Left: CT. Right: PSMA PET, same axial level, 18F tracer.
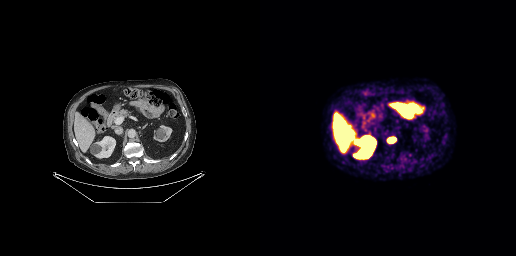
Coordinates are pixels of the whole 516×256 image, on the PET (right) panel. PSMA-avid tumor lesion bounding box (x0,y0,x1,y1): [387,136,396,143].